Technique: Left: CT. Right: PSMA PET, same axial level, 68Ga tracer. slice 209 of 263. PET matrix 256×256, 2.7 mm in-plane voxel size.
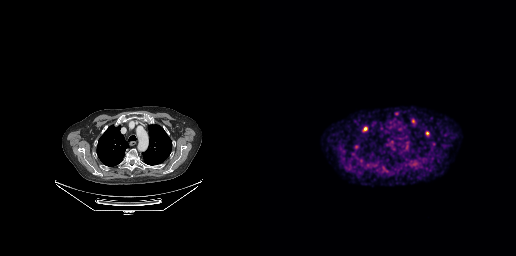
Findings: Coordinates are pixels of the whole 516×256 image, on the PET (right) panel. PSMA-avid tumor lesion bounding boxes (x0, y0)-(x1, y1): (411, 119)-(415, 123) / (363, 127)-(367, 131) / (394, 112)-(398, 115) / (426, 131)-(429, 135).